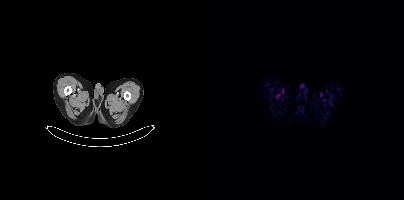
No PSMA-avid tumor lesions on this slice.